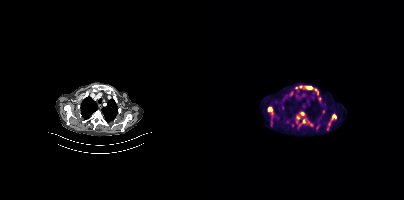
Technique: Two-panel axial: CT | PSMA PET, [18F]PSMA-1007 tracer. PET matrix 200×200, 4.1 mm in-plane voxel size.
Findings: Coordinates are pixels of the whole 404×200 image, on the PET (right) panel. PSMA-avid tumor lesion bounding boxes (x0,y0,x1,y1): [296,112,304,122], [267,106,273,115], [270,118,275,126], [305,86,312,89], [326,123,330,130], [302,119,305,123], [315,89,318,94], [289,92,292,96]. Small PSMA-avid foci (2 to 4 PET voxels across) near (center x, center y): (292, 125), (301, 86), (286, 96), (299, 124).